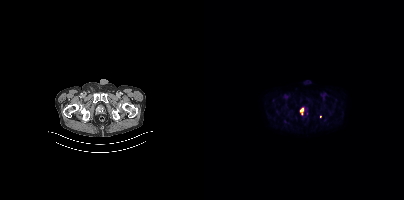
{"modality":"PSMA PET/CT","view":"axial","tracer":"18F","image_size":[404,200],"boxes_on":"pet_panel","coord_format":"x0,y0,x1,y1","partial":true,"lesion_bboxes":[[301,110,303,114]]}